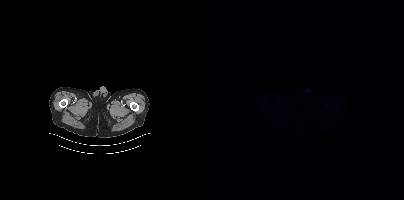
- Two-panel axial: CT | PSMA PET, 18F-PSMA tracer
Findings: No PSMA-avid tumor lesions on this slice.